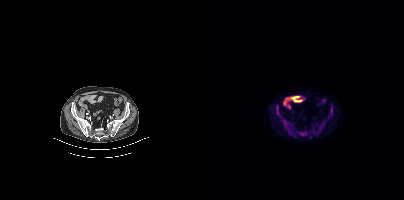
Coordinates are pixels of the whole 404×200 image, on the PET (right) panel. PSMA-avid tumor lesion bounding boxes:
| # | x0 | y0 | x1 | y1 |
|---|---|---|---|---|
| 1 | 282 | 118 | 289 | 127 |
| 2 | 299 | 131 | 307 | 136 |
| 3 | 276 | 105 | 280 | 116 |
| 4 | 328 | 107 | 333 | 118 |
Left: CT. Right: PSMA PET, same axial level, 18F tracer. Acquired on Siemens Biograph mCT Flow 20. PET matrix 200×200, 4.1 mm in-plane voxel size.